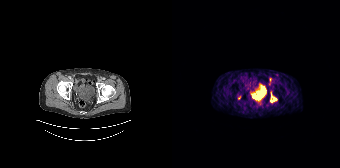
Coordinates are pixels of the whole 340×168 image, on the PET (right) panel. PSMA-avid tumor lesion bounding box (x1, y1, x2, y2): x1=271 y1=93 x2=276 y2=101. Small PSMA-avid foci (2 to 4 PET voxels across) near (center x, center y): (270, 79) | (239, 97).